modality: PSMA PET/CT | tracer: 18F-PSMA | view: axial | PET matrix: 200×200
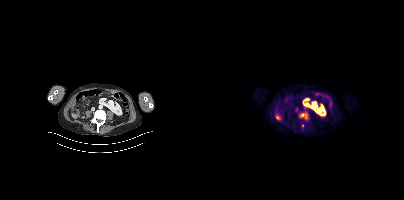
Coordinates are pixels of the whole 404×200 image, on the PET (right) panel. PSMA-avid tumor lesion bounding box (x1, y1, x2, y2): x1=299 y1=113 x2=307 y2=118. Small PSMA-avid focus (2 to 4 PET voxels across) near (center x, center y): (302, 125).